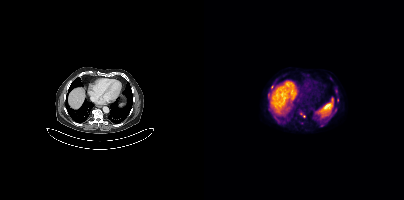
Coordinates are pixels of the whole 404×200 image, on the PET (right) panel. (showing 3 of 6 foci) Small PSMA-avid foci (2 to 4 PET voxels across) near (center x, center y): (337, 100); (322, 125); (268, 94). Paired axial CT (left) and PSMA PET (right), 18F-PSMA tracer. Acquired on Siemens Biograph mCT Flow 20. Slice position z = -1100 mm.